Technique: Two-panel axial: CT | PSMA PET, 18F-PSMA tracer. PET matrix 200×200, 4.1 mm in-plane voxel size.
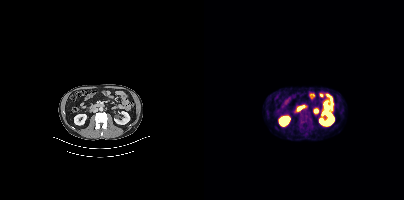
Findings: Coordinates are pixels of the whole 404×200 image, on the PET (right) panel. PSMA-avid tumor lesion bounding box (x0, y0)-(x1, y1): (300, 115)-(310, 121).